- Two-panel axial: CT | PSMA PET, 18F tracer
- acquired on Siemens Biograph mCT Flow 20
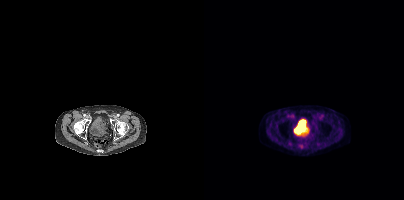
Findings: Coordinates are pixels of the whole 404×200 image, on the PET (right) panel. Small PSMA-avid focus (2 to 4 PET voxels across) near (center x, center y): (304, 136).